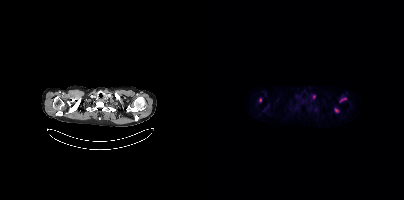
Left: CT. Right: PSMA PET, same axial level, [18F]PSMA-1007 tracer. Acquired on Siemens Biograph mCT Flow 20. Slice position z = -422 mm.
Coordinates are pixels of the whole 404×200 image, on the PET (right) panel. PSMA-avid tumor lesion bounding boxes:
| # | x0 | y0 | x1 | y1 |
|---|---|---|---|---|
| 1 | 340 | 98 | 346 | 102 |
| 2 | 335 | 108 | 338 | 112 |
Small PSMA-avid foci (2 to 4 PET voxels across) near (center x, center y): (260, 99); (313, 96).